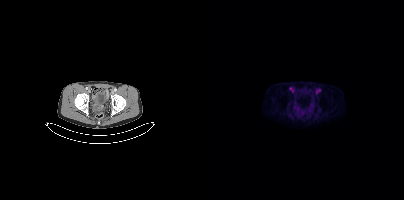
- Two-panel axial: CT | PSMA PET, 18F-PSMA tracer
- acquired on Siemens Biograph mCT Flow 20
- slice position z = 1205 mm
Findings: This slice has no annotated PSMA-avid lesion.